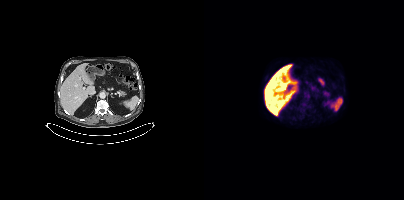
{"modality":"PSMA PET/CT","view":"axial","tracer":"[18F]PSMA-1007","image_size":[404,200],"boxes_on":"pet_panel","coord_format":"x0,y0,x1,y1","psma_avid_lesions":false}